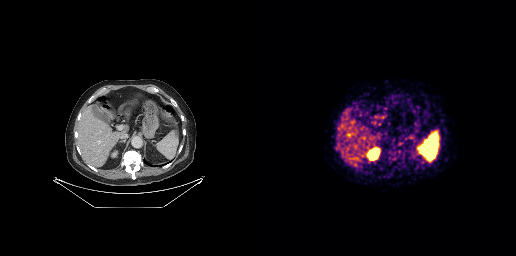
{"image_size":[516,256],"boxes_on":"pet_panel","coord_format":"x0,y0,x1,y1","psma_avid_lesions":false,"modality":"PSMA PET/CT","view":"axial","tracer":"68Ga"}